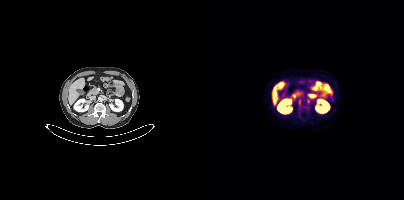
{"modality":"PSMA PET/CT","view":"axial","tracer":"18F-PSMA","image_size":[404,200],"boxes_on":"pet_panel","coord_format":"x0,y0,x1,y1","psma_avid_lesions":false}